- an anonymization step blacked out a rectangle over the head in this scan
- Paired axial CT (left) and PSMA PET (right), 18F-PSMA tracer
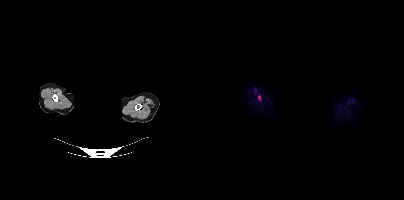
Findings: Coordinates are pixels of the whole 404×200 image, on the PET (right) panel. PSMA-avid tumor lesion bounding box (x1, y1, x2, y2): x1=258 y1=96 x2=260 y2=100.